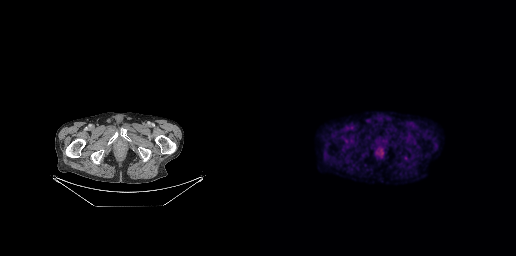
Coordinates are pixels of the whole 516×256 image, on the PET (right) panel. Small PSMA-avid focus (2 to 4 PET voxels across) near (center x, center y): (406, 158).